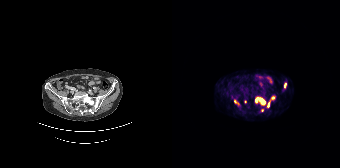
Left: CT. Right: PSMA PET, same axial level, 68Ga tracer. Coordinates are pixels of the whole 340×168 image, on the PET (right) panel. (showing 5 of 7 foci) PSMA-avid tumor lesion bounding boxes (x0,y0,x1,y1): [255,97,265,104], [284,83,286,87], [268,103,269,107]. Small PSMA-avid foci (2 to 4 PET voxels across) near (center x, center y): (273, 97), (234, 101).